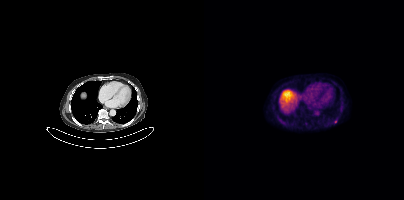
modality: PSMA PET/CT | tracer: 18F | view: axial | PET matrix: 200×200
Coordinates are pixels of the whole 404×200 image, on the PET (right) panel. Small PSMA-avid focus (2 to 4 PET voxels across) near (center x, center y): (335, 121).